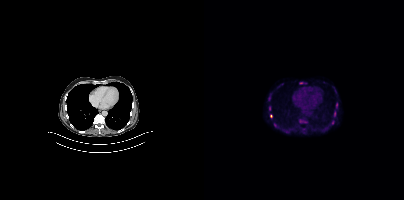
{"modality":"PSMA PET/CT","view":"axial","tracer":"18F-PSMA","image_size":[404,200],"boxes_on":"pet_panel","coord_format":"x0,y0,x1,y1","lesion_bboxes":[[299,119,306,122],[299,82,306,84],[334,111,336,116],[336,103,337,107]],"small_foci_centers":[[269,98],[271,116],[269,106]]}